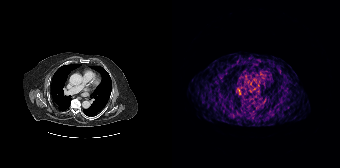
- Paired axial CT (left) and PSMA PET (right), [68Ga]Ga-PSMA-11 tracer
- slice position z = -1124 mm
- PET matrix 168×168, 4.1 mm in-plane voxel size
Findings: This slice has no annotated PSMA-avid lesion.